modality: PSMA PET/CT | tracer: 18F | view: axial
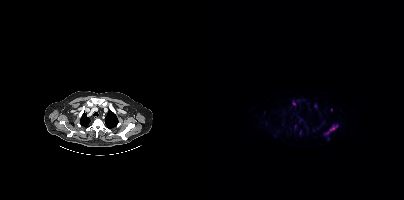
Coordinates are pixels of the whole 404×200 image, on the PET (right) panel. (showing 5 of 7 foci) PSMA-avid tumor lesion bounding box (x0, y0)-(x1, y1): (326, 125)-(337, 133). Small PSMA-avid foci (2 to 4 PET voxels across) near (center x, center y): (294, 103) | (315, 105) | (328, 138) | (295, 125).